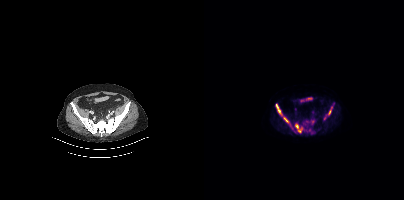
Coordinates are pixels of the whole 404×200 image, on the PET (right) panel. (showing 5 of 6 foci) PSMA-avid tumor lesion bounding boxes (x0,y0,x1,y1): [276,104,280,113]; [295,124,298,128]; [284,117,288,122]. Small PSMA-avid foci (2 to 4 PET voxels across) near (center x, center y): (329, 112); (299, 131).
modality: PSMA PET/CT | tracer: [18F]PSMA-1007 | view: axial